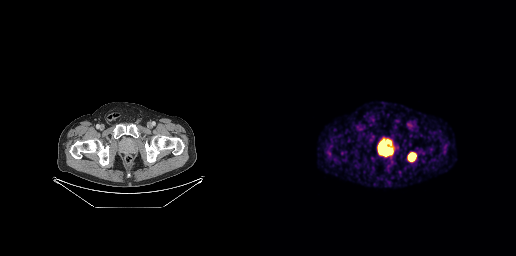
Coordinates are pixels of the whole 516×256 image, on the PET (right) panel. PSMA-avid tumor lesion bounding boxes (x0,y0,x1,y1): [378,140,392,156]; [407,152,416,161].